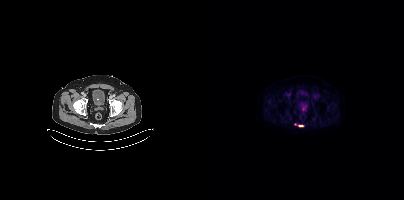
{"modality":"PSMA PET/CT","view":"axial","tracer":"18F-PSMA","image_size":[404,200],"boxes_on":"pet_panel","coord_format":"x0,y0,x1,y1","partial":true,"lesion_bboxes":[[298,125,303,126]]}